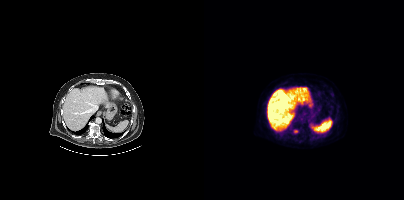
modality: PSMA PET/CT | tracer: [18F]PSMA-1007 | view: axial | PET matrix: 200×200
Coordinates are pixels of the whole 404×200 image, on the PET (right) panel. Small PSMA-avid focus (2 to 4 PET voxels across) near (center x, center y): (295, 131).